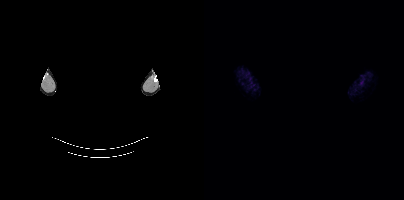
Paired axial CT (left) and PSMA PET (right), 18F tracer. Slice 406 of 409. Any black rectangle over the head is a privacy mask, not anatomy. No PSMA-avid tumor lesions on this slice.